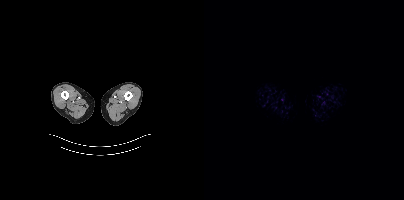
{"modality":"PSMA PET/CT","view":"axial","tracer":"[18F]PSMA-1007","image_size":[404,200],"boxes_on":"pet_panel","coord_format":"x0,y0,x1,y1","psma_avid_lesions":false}